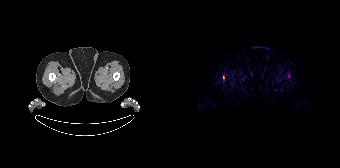
modality: PSMA PET/CT | tracer: 18F-PSMA | view: axial
Negative for PSMA-avid disease on this slice.